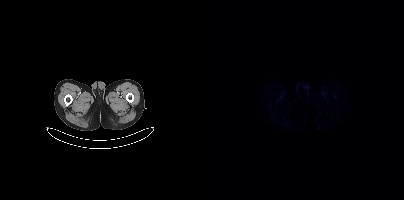
This slice has no annotated PSMA-avid lesion.